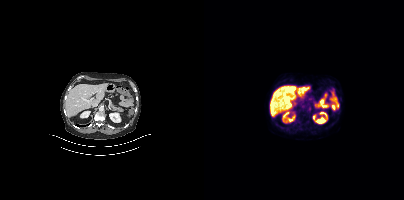
{"modality":"PSMA PET/CT","view":"axial","tracer":"18F-PSMA","image_size":[404,200],"boxes_on":"pet_panel","coord_format":"x0,y0,x1,y1","psma_avid_lesions":false}